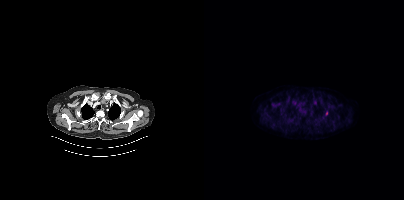
Coordinates are pixels of the whole 404×200 image, on the PET (right) panel. PSMA-avid tumor lesion bounding box (x0,y0,x1,y1): [325,111,327,115].